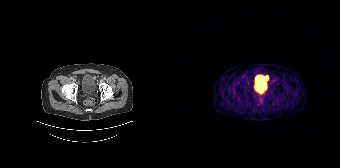
Coordinates are pixels of the whole 340×168 image, on the PET (right) panel. Small PSMA-avid focus (2 to 4 PET voxels across) near (center x, center y): (266, 77).
modality: PSMA PET/CT | tracer: 68Ga-PSMA | view: axial | PET matrix: 168×168